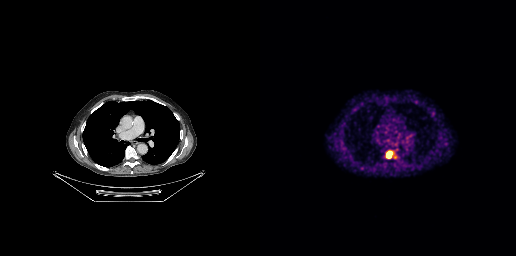
Technique: Two-panel axial: CT | PSMA PET, [68Ga]Ga-PSMA-11 tracer. slice position z = -455 mm.
Findings: Coordinates are pixels of the whole 516×256 image, on the PET (right) panel. PSMA-avid tumor lesion bounding box (x0,y0,x1,y1): [386,151,392,158].